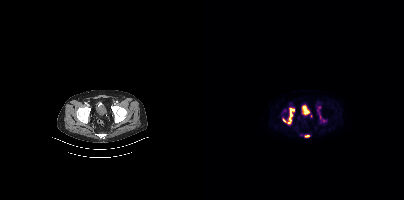
- Two-panel axial: CT | PSMA PET, [18F]PSMA-1007 tracer
- acquired on Siemens Biograph mCT Flow 20
Findings: Coordinates are pixels of the whole 404×200 image, on the PET (right) panel. (showing 3 of 4 foci) PSMA-avid tumor lesion bounding boxes (x1, y1, x2, y2): x1=287 y1=108 x2=294 y2=123 / x1=305 y1=135 x2=309 y2=137. Small PSMA-avid focus (2 to 4 PET voxels across) near (center x, center y): (284, 120).